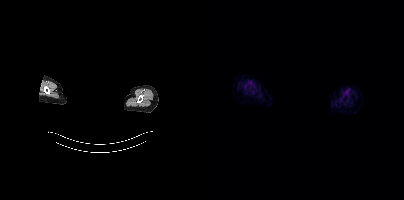
- a rectangle over the head was blacked out to remove identifiable facial features
- Paired axial CT (left) and PSMA PET (right), [18F]PSMA-1007 tracer
- acquired on Siemens Biograph mCT Flow 20
- PET matrix 200×200, 4.1 mm in-plane voxel size
Findings: No tumor lesions annotated on this slice.